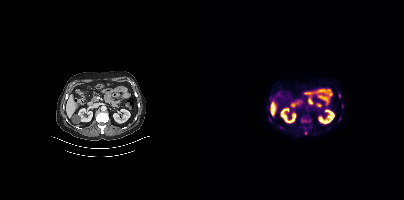
Coordinates are pixels of the whole 404×200 image, on the PET (right) panel. (showing 6 of 7 foci) PSMA-avid tumor lesion bounding box (x1, y1, x2, y2): x1=279 y1=126 x2=283 y2=129. Small PSMA-avid foci (2 to 4 PET voxels across) near (center x, center y): (270, 119) | (306, 133) | (339, 95) | (342, 107) | (302, 120). Paired axial CT (left) and PSMA PET (right), [18F]PSMA-1007 tracer. Acquired on Siemens Biograph mCT Flow 20.